Paired axial CT (left) and PSMA PET (right), [18F]PSMA-1007 tracer. Acquired on Siemens Biograph mCT Flow 20. Slice position z = -1081 mm.
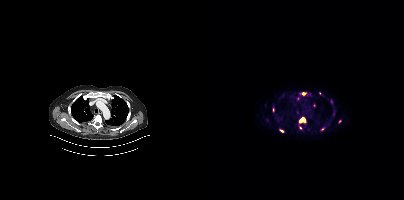
Coordinates are pixels of the whole 404×200 image, on the PET (right) panel. PSMA-avid tumor lesion bounding boxes (partial; 4 more foci not listed):
| # | x0 | y0 | x1 | y1 |
|---|---|---|---|---|
| 1 | 299 | 117 | 306 | 123 |
| 2 | 302 | 92 | 306 | 95 |
| 3 | 330 | 99 | 333 | 104 |
| 4 | 319 | 92 | 323 | 95 |
Small PSMA-avid foci (2 to 4 PET voxels across) near (center x, center y): (281, 130); (322, 129); (300, 128); (340, 121).